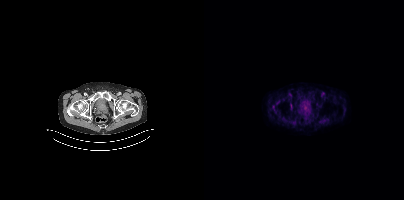
Findings: Coordinates are pixels of the whole 404×200 image, on the PET (right) panel. PSMA-avid tumor lesion bounding box (x1, y1, x2, y2): x1=290 y1=103 x2=292 y2=108.
Technique: Left: CT. Right: PSMA PET, same axial level, 18F-PSMA tracer. slice 67 of 423. PET matrix 200×200, 4.1 mm in-plane voxel size.